- Left: CT. Right: PSMA PET, same axial level, 18F-PSMA tracer
- slice position z = -330 mm
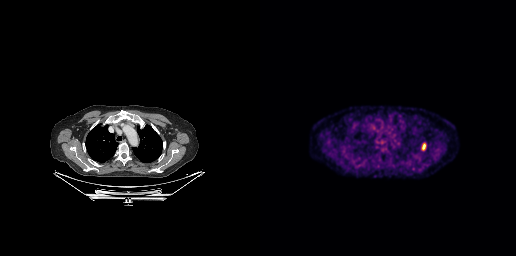
Findings: Coordinates are pixels of the whole 516×256 image, on the PET (right) panel. PSMA-avid tumor lesion bounding box (x1, y1, x2, y2): x1=422 y1=143 x2=425 y2=147.